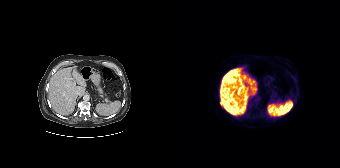
Left: CT. Right: PSMA PET, same axial level, 18F-PSMA tracer. Acquired on Siemens Biograph 64-4R TruePoint. Coordinates are pixels of the whole 340×168 image, on the PET (right) panel. Small PSMA-avid focus (2 to 4 PET voxels across) near (center x, center y): (221, 103).